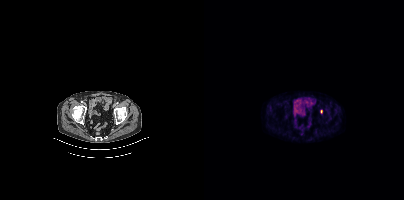
Findings: Only PSMA-avid lesion pieces thinner than 2 PET voxels on this slice (not listed).
Technique: Paired axial CT (left) and PSMA PET (right), 18F-PSMA tracer. acquired on Siemens Biograph mCT Flow 20. slice 93 of 452.